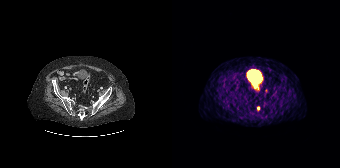
- Paired axial CT (left) and PSMA PET (right), [68Ga]Ga-PSMA-11 tracer
- acquired on Siemens Biograph 64-4R TruePoint
- slice position z = -1544 mm
Findings: Coordinates are pixels of the whole 340×168 image, on the PET (right) panel. Small PSMA-avid focus (2 to 4 PET voxels across) near (center x, center y): (258, 108).